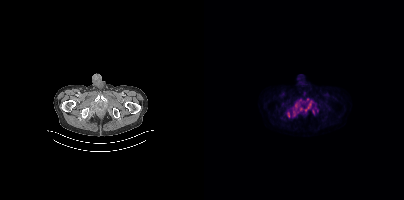
Coordinates are pixels of the whole 404×200 image, on the PET (right) panel. (showing 5 of 6 foci) PSMA-avid tumor lesion bounding boxes (x0,y0,x1,y1): [293,99,313,114], [286,110,289,116]. Small PSMA-avid foci (2 to 4 PET voxels across) near (center x, center y): (313, 111), (307, 99), (297, 111).